modality: PSMA PET/CT | tracer: [18F]PSMA-1007 | view: axial | PET matrix: 200×200
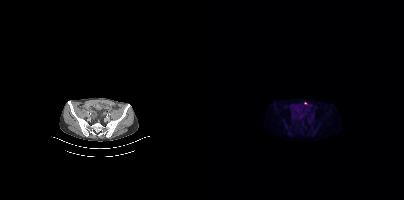
Coordinates are pixels of the whole 404×200 image, on the PET (right) panel. Small PSMA-avid focus (2 to 4 PET voxels across) near (center x, center y): (305, 102).